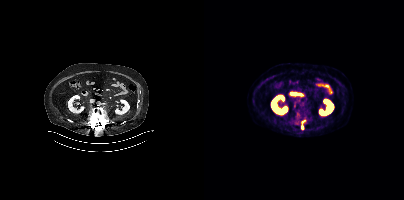
Coordinates are pixels of the whole 404×200 image, on the PET (right) panel. PSMA-avid tumor lesion bounding box (x1, y1, x2, y2): x1=301 y1=120 x2=304 y2=124. Small PSMA-avid focus (2 to 4 PET voxels across) near (center x, center y): (302, 127).